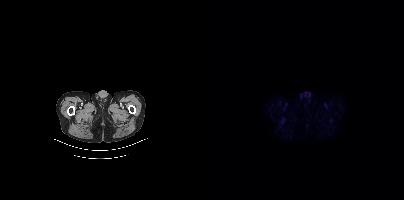
Findings: This slice has no annotated PSMA-avid lesion.
- Paired axial CT (left) and PSMA PET (right), [18F]PSMA-1007 tracer